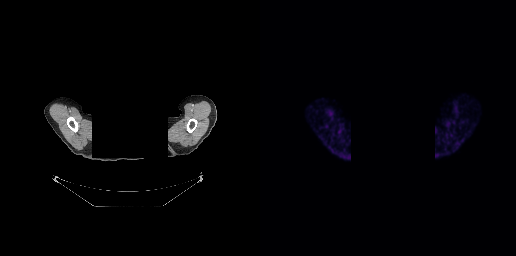
No tumor lesions annotated on this slice.
modality: PSMA PET/CT | tracer: 68Ga-PSMA | view: axial | redaction: head region blanked (face removed)